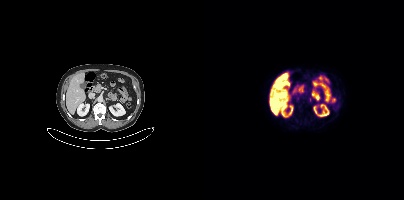
{"modality":"PSMA PET/CT","view":"axial","tracer":"18F","image_size":[404,200],"boxes_on":"pet_panel","coord_format":"x0,y0,x1,y1","partial":true,"lesion_bboxes":[[309,97,313,102]]}